Technique: Left: CT. Right: PSMA PET, same axial level, 18F tracer. acquired on Siemens Biograph mCT Flow 20. PET matrix 200×200, 4.1 mm in-plane voxel size.
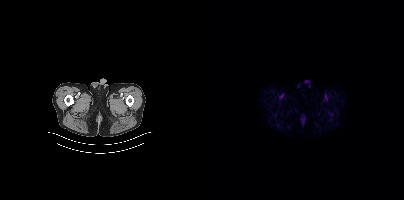
Findings: This slice has no annotated PSMA-avid lesion.